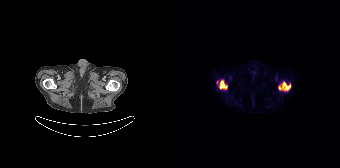
modality: PSMA PET/CT | tracer: 18F-PSMA | view: axial
Coordinates are pixels of the whole 340×168 image, on the PET (right) panel. (showing 2 of 3 foci) PSMA-avid tumor lesion bounding boxes (x0,y0,x1,y1): [278,82,290,90] [219,80,227,88].